modality: PSMA PET/CT | tracer: 18F-PSMA | view: axial | PET matrix: 200×200
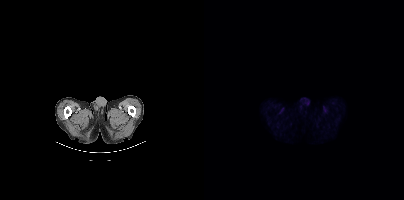
Negative for PSMA-avid disease on this slice.